Paired axial CT (left) and PSMA PET (right), 18F tracer.
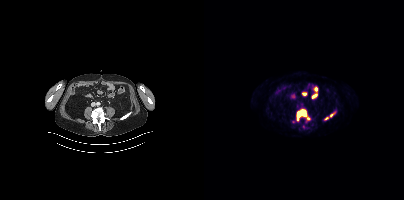
Coordinates are pixels of the whole 404×200 image, on the PET (right) panel. PSMA-avid tumor lesion bounding boxes:
| # | x0 | y0 | x1 | y1 |
|---|---|---|---|---|
| 1 | 297 | 110 | 309 | 120 |
| 2 | 330 | 113 | 334 | 116 |
Small PSMA-avid focus (2 to 4 PET voxels across) near (center x, center y): (326, 118).